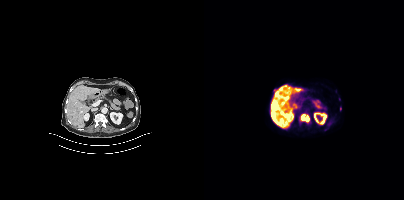
Two-panel axial: CT | PSMA PET, 18F tracer. Slice 198 of 403. PET matrix 200×200, 4.1 mm in-plane voxel size. Coordinates are pixels of the whole 404×200 image, on the PET (right) panel. (showing 5 of 6 foci) PSMA-avid tumor lesion bounding boxes (x0,y0,x1,y1): [301,114,309,121], [287,86,290,94], [275,90,280,96]. Small PSMA-avid foci (2 to 4 PET voxels across) near (center x, center y): (272, 105), (275, 106).